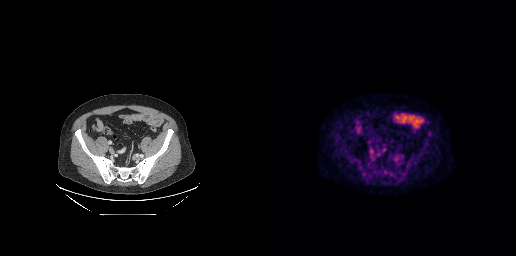
Two-panel axial: CT | PSMA PET, 18F-PSMA tracer. Acquired on GE Discovery 690. Slice position z = -538 mm. No PSMA-avid tumor lesions on this slice.